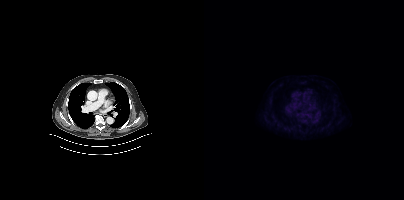
- Paired axial CT (left) and PSMA PET (right), [18F]PSMA-1007 tracer
- PET matrix 200×200, 4.1 mm in-plane voxel size
Findings: No PSMA-avid tumor lesions on this slice.